modality: PSMA PET/CT | tracer: [18F]PSMA-1007 | view: axial
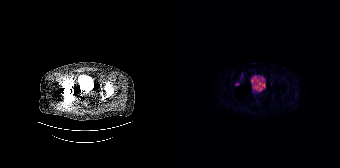
Coordinates are pixels of the whole 340×168 image, on the PET (right) panel. Small PSMA-avid focus (2 to 4 PET voxels across) near (center x, center y): (237, 83).